Two-panel axial: CT | PSMA PET, [18F]PSMA-1007 tracer. Slice 142 of 195.
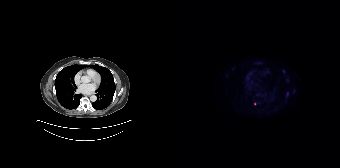
Coordinates are pixels of the whole 340×168 image, on the PET (right) panel. PSMA-avid tumor lesion bounding box (x1, y1, x2, y2): x1=286 y1=92 x2=288 y2=96. Small PSMA-avid foci (2 to 4 PET voxels across) near (center x, center y): (255, 103) | (283, 71).